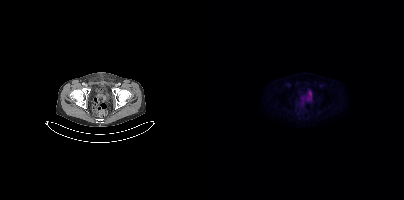
- Left: CT. Right: PSMA PET, same axial level, [18F]PSMA-1007 tracer
- PET matrix 200×200, 4.1 mm in-plane voxel size
Findings: This slice has no annotated PSMA-avid lesion.